Technique: Left: CT. Right: PSMA PET, same axial level, 18F tracer. PET matrix 200×200, 4.1 mm in-plane voxel size.
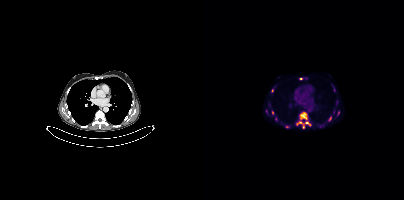
Findings: Coordinates are pixels of the whole 404×200 image, on the PET (right) panel. (showing 9 of 10 foci) PSMA-avid tumor lesion bounding boxes (x1, y1, x2, y2): x1=296 y1=112 x2=310 y2=128; x1=328 y1=116 x2=331 y2=121; x1=337 y1=111 x2=339 y2=115. Small PSMA-avid foci (2 to 4 PET voxels across) near (center x, center y): (273, 112); (300, 78); (272, 90); (266, 111); (287, 126); (275, 118).